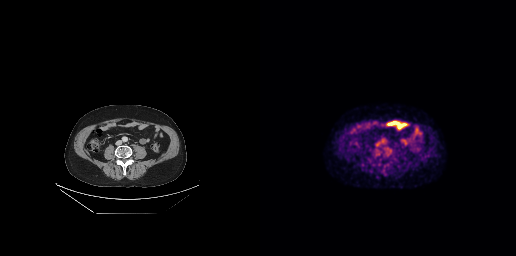
No tumor lesions annotated on this slice.